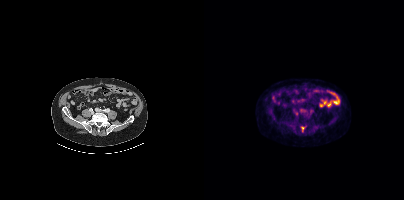
{"image_size":[404,200],"boxes_on":"pet_panel","coord_format":"x0,y0,x1,y1","lesion_bboxes":[[301,127,304,131]],"modality":"PSMA PET/CT","view":"axial","tracer":"18F"}